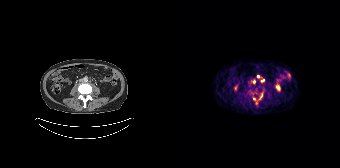
{"modality":"PSMA PET/CT","view":"axial","tracer":"68Ga","image_size":[340,168],"boxes_on":"pet_panel","coord_format":"x0,y0,x1,y1","partial":true,"lesion_bboxes":[[259,93,262,99]],"small_foci_centers":[[254,99],[262,81],[257,76],[256,102]]}